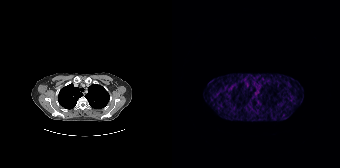
This slice has no annotated PSMA-avid lesion.